Two-panel axial: CT | PSMA PET, [18F]PSMA-1007 tracer. PET matrix 200×200, 4.1 mm in-plane voxel size.
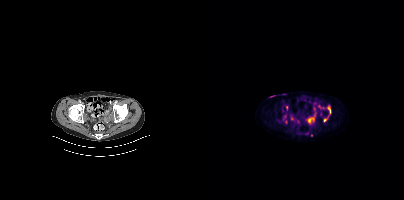
Coordinates are pixels of the whole 404×200 image, on the PET (right) panel. (showing 6 of 7 foci) PSMA-avid tumor lesion bounding boxes (x0, y0)-(x1, y1): (328, 107)-(330, 113) | (286, 106)-(287, 110). Small PSMA-avid foci (2 to 4 PET voxels across) near (center x, center y): (286, 121) | (309, 120) | (325, 120) | (284, 116).